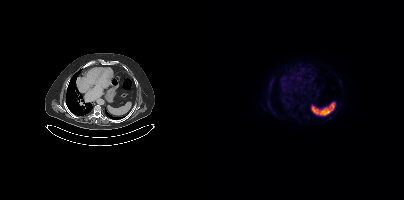
Left: CT. Right: PSMA PET, same axial level, 18F-PSMA tracer. Slice position z = -385 mm. This slice has no annotated PSMA-avid lesion.